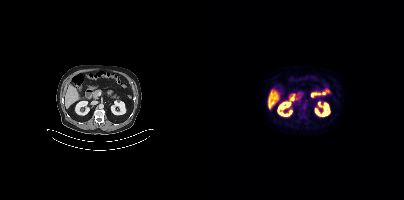
{"modality":"PSMA PET/CT","view":"axial","tracer":"18F-PSMA","image_size":[404,200],"boxes_on":"pet_panel","coord_format":"x0,y0,x1,y1","psma_avid_lesions":false}